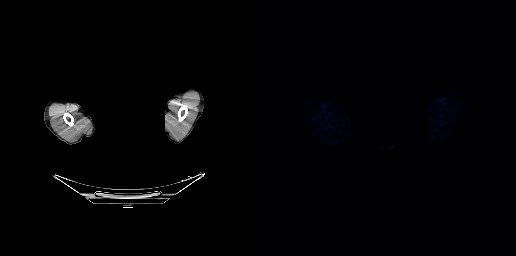
redaction: facial region redacted | modality: PSMA PET/CT | tracer: [18F]PSMA-1007 | view: axial
No tumor lesions annotated on this slice.